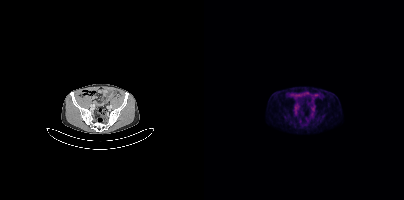
Coordinates are pixels of the whole 404×200 image, on the PET (right) panel. PSMA-avid tumor lesion bounding box (x0,y0,x1,y1): [294,106,298,110]. Small PSMA-avid focus (2 to 4 PET voxels across) near (center x, center y): (312, 109).